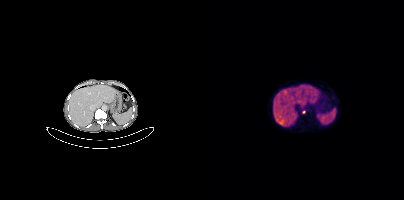
- Left: CT. Right: PSMA PET, same axial level, [68Ga]Ga-PSMA-11 tracer
- acquired on Siemens Biograph mCT Flow 20
Findings: Coordinates are pixels of the whole 404×200 image, on the PET (right) panel. Small PSMA-avid focus (2 to 4 PET voxels across) near (center x, center y): (303, 111).